- Paired axial CT (left) and PSMA PET (right), 18F-PSMA tracer
- PET matrix 200×200, 4.1 mm in-plane voxel size
- de-identified by setting a rectangular region to black
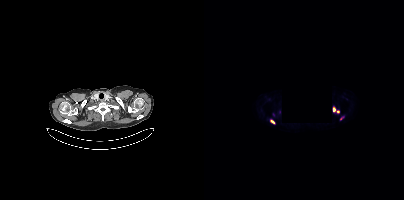
Findings: Coordinates are pixels of the whole 404×200 image, on the PET (right) panel. Small PSMA-avid foci (2 to 4 PET voxels across) near (center x, center y): (272, 121); (334, 109); (338, 111); (340, 118).